Two-panel axial: CT | PSMA PET, 18F tracer. Slice 200 of 389. PET matrix 200×200, 4.1 mm in-plane voxel size.
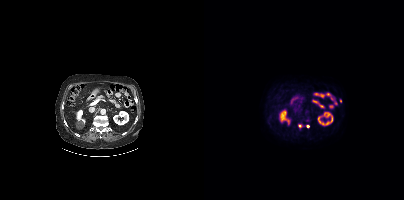
Coordinates are pixels of the whole 404×200 image, on the PET (right) panel. (showing 1 of 2 foci) Small PSMA-avid focus (2 to 4 PET voxels across) near (center x, center y): (308, 126).